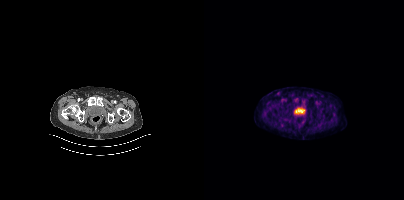
{"modality":"PSMA PET/CT","view":"axial","tracer":"18F-PSMA","image_size":[404,200],"boxes_on":"pet_panel","coord_format":"x0,y0,x1,y1","psma_avid_lesions":false}